Left: CT. Right: PSMA PET, same axial level, 68Ga tracer. Acquired on Siemens Biograph 64-4R TruePoint.
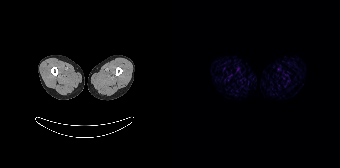
This slice has no annotated PSMA-avid lesion.